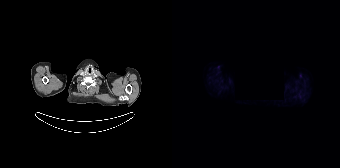
Privacy masking, with the pixels inside a rectangle set to black. Two-panel axial: CT | PSMA PET, 18F tracer. PET matrix 168×168, 4.1 mm in-plane voxel size. No tumor lesions annotated on this slice.